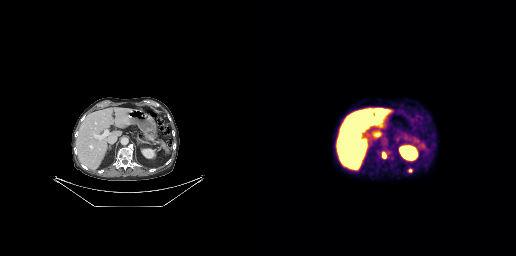
Coordinates are pixels of the whole 516×256 image, on the PET (right) panel. PSMA-avid tumor lesion bounding boxes (x1, y1, x2, y2): x1=382 y1=152 x2=386 y2=158 / x1=408 y1=168 x2=412 y2=172.